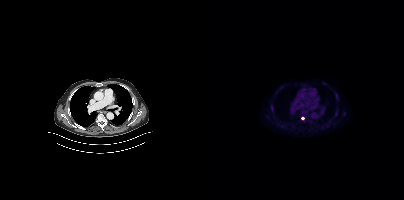
{"modality":"PSMA PET/CT","view":"axial","tracer":"[18F]PSMA-1007","image_size":[404,200],"boxes_on":"pet_panel","coord_format":"x0,y0,x1,y1","partial":true,"lesion_bboxes":[]}